Technique: Paired axial CT (left) and PSMA PET (right), 18F tracer. slice 223 of 381.
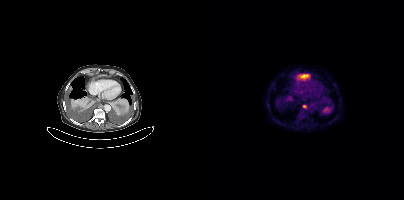
Findings: Coordinates are pixels of the whole 404×200 image, on the PET (right) panel. Small PSMA-avid focus (2 to 4 PET voxels across) near (center x, center y): (304, 106).